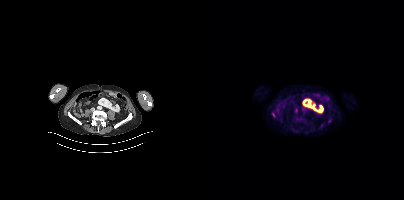
Left: CT. Right: PSMA PET, same axial level, [18F]PSMA-1007 tracer. Slice 134 of 421. This slice has no annotated PSMA-avid lesion.